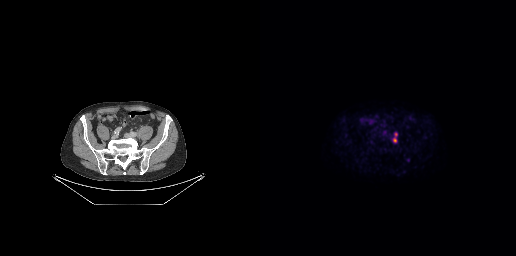
Two-panel axial: CT | PSMA PET, 18F tracer. Acquired on GE Discovery 690. Slice position z = -555 mm.
Coordinates are pixels of the whole 516×256 image, on the PET (right) panel. PSMA-avid tumor lesion bounding boxes:
| # | x0 | y0 | x1 | y1 |
|---|---|---|---|---|
| 1 | 393 | 132 | 397 | 142 |